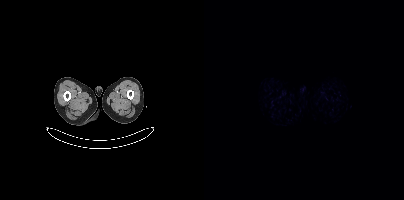
{"modality":"PSMA PET/CT","view":"axial","tracer":"[68Ga]Ga-PSMA-11","image_size":[404,200],"boxes_on":"pet_panel","coord_format":"x0,y0,x1,y1","psma_avid_lesions":false}